modality: PSMA PET/CT | tracer: 18F | view: axial | PET matrix: 200×200
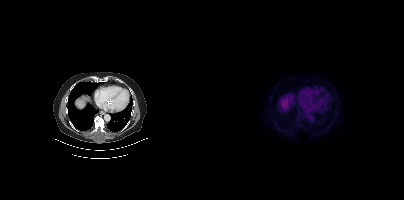
This slice has no annotated PSMA-avid lesion.